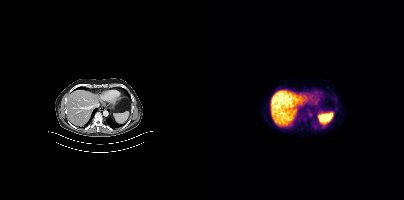
Findings: No tumor lesions annotated on this slice.
Technique: Two-panel axial: CT | PSMA PET, [18F]PSMA-1007 tracer. PET matrix 200×200, 4.1 mm in-plane voxel size.